Paired axial CT (left) and PSMA PET (right), 18F-PSMA tracer. Acquired on Siemens Biograph mCT Flow 20. PET matrix 200×200, 4.1 mm in-plane voxel size. Face de-identified by blanking a block of the head.
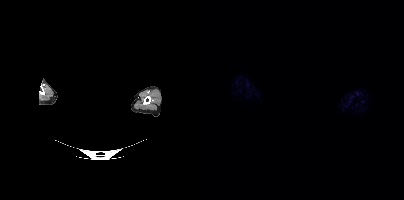
No tumor lesions annotated on this slice.